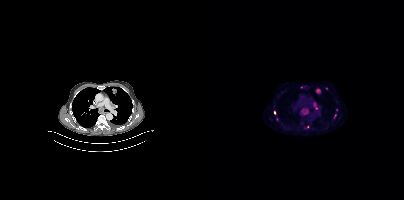
{"modality":"PSMA PET/CT","view":"axial","tracer":"[18F]PSMA-1007","image_size":[404,200],"boxes_on":"pet_panel","coord_format":"x0,y0,x1,y1","partial":true,"lesion_bboxes":[[301,108,309,115],[312,101,318,109],[316,89,320,93]],"small_foci_centers":[[326,88],[274,112],[301,87],[276,119],[307,126]]}